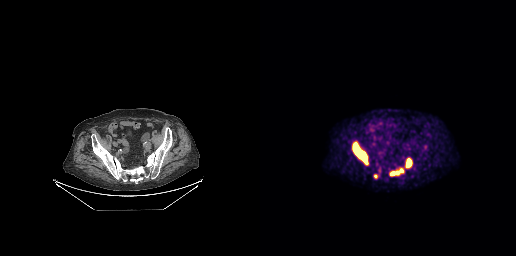
Coordinates are pixels of the whole 516×256 image, on the PET (right) panel. PSMA-avid tumor lesion bounding boxes (x0, y0)-(x1, y1): (353, 142)-(368, 164); (391, 168)-(403, 175); (406, 158)-(412, 167); (374, 174)-(377, 178).